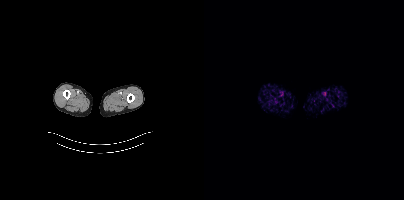
{"modality":"PSMA PET/CT","view":"axial","tracer":"18F","image_size":[404,200],"boxes_on":"pet_panel","coord_format":"x0,y0,x1,y1","psma_avid_lesions":false}